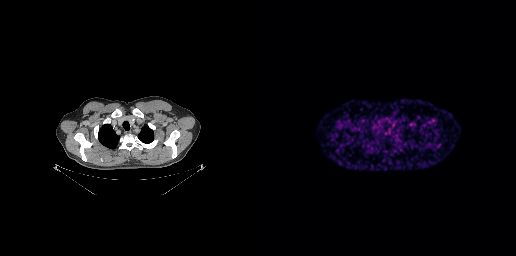
Paired axial CT (left) and PSMA PET (right), [68Ga]Ga-PSMA-11 tracer. No PSMA-avid tumor lesions on this slice.